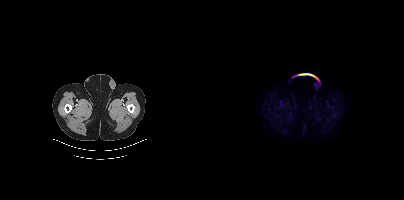
modality: PSMA PET/CT | tracer: [18F]PSMA-1007 | view: axial
No tumor lesions annotated on this slice.